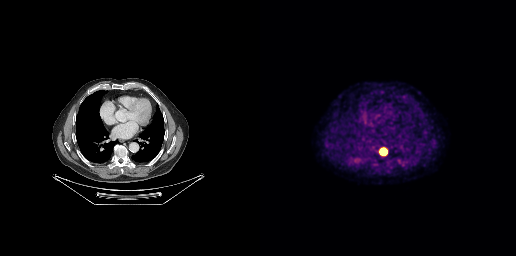
Coordinates are pixels of the whole 516×256 image, on the PET (right) panel. PSMA-avid tumor lesion bounding box (x1, y1, x2, y2): x1=380 y1=148 x2=386 y2=155. Paired axial CT (left) and PSMA PET (right), [18F]PSMA-1007 tracer. Slice 185 of 263. PET matrix 256×256, 2.7 mm in-plane voxel size.